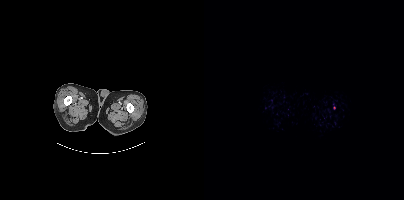
modality: PSMA PET/CT | tracer: 18F | view: axial | PET matrix: 200×200
Negative for PSMA-avid disease on this slice.